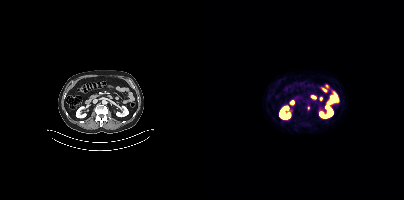
Technique: Two-panel axial: CT | PSMA PET, 68Ga-PSMA tracer. acquired on Siemens Biograph mCT Flow 20. slice position z = -1492 mm. PET matrix 200×200, 4.1 mm in-plane voxel size.
Findings: Coordinates are pixels of the whole 404×200 image, on the PET (right) panel. Small PSMA-avid focus (2 to 4 PET voxels across) near (center x, center y): (308, 108).